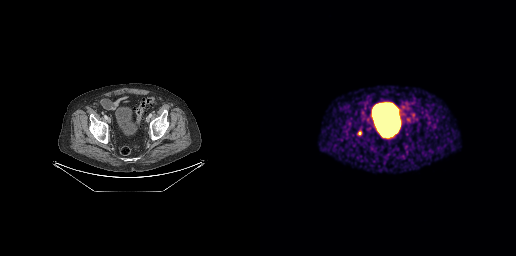
Coordinates are pixels of the whole 516×256 image, on the PET (right) panel. Small PSMA-avid focus (2 to 4 PET voxels across) near (center x, center y): (359, 132). Paired axial CT (left) and PSMA PET (right), [68Ga]Ga-PSMA-11 tracer. Acquired on GE Discovery 690. Slice position z = -916 mm.